- Left: CT. Right: PSMA PET, same axial level, 18F tracer
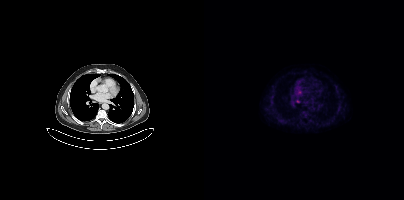
Findings: Coordinates are pixels of the whole 404×200 image, on the PET (right) panel. Small PSMA-avid focus (2 to 4 PET voxels across) near (center x, center y): (298, 101).